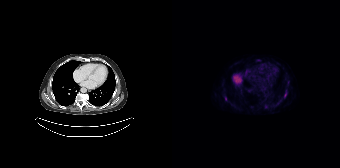
{"image_size":[340,168],"boxes_on":"pet_panel","coord_format":"x0,y0,x1,y1","lesion_bboxes":[[284,92,286,97]],"modality":"PSMA PET/CT","view":"axial","tracer":"18F"}